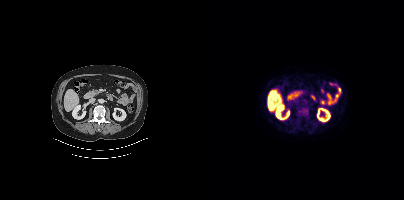
{"image_size":[404,200],"boxes_on":"pet_panel","coord_format":"x0,y0,x1,y1","lesion_bboxes":[[296,105,308,116]],"small_foci_centers":[[297,120]],"modality":"PSMA PET/CT","view":"axial","tracer":"18F"}